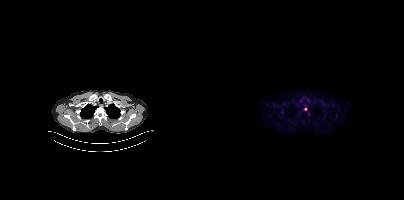
- Left: CT. Right: PSMA PET, same axial level, [18F]PSMA-1007 tracer
- slice position z = -358 mm
- PET matrix 200×200, 4.1 mm in-plane voxel size
Findings: Coordinates are pixels of the whole 404×200 image, on the PET (right) panel. Small PSMA-avid focus (2 to 4 PET voxels across) near (center x, center y): (305, 109).